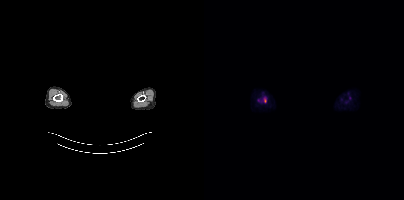
{"modality":"PSMA PET/CT","view":"axial","tracer":"18F-PSMA","image_size":[404,200],"boxes_on":"pet_panel","coord_format":"x0,y0,x1,y1","lesion_bboxes":[[264,98,266,102]],"redaction":"face masked with black rectangle"}